- Two-panel axial: CT | PSMA PET, 18F-PSMA tracer
- slice 19 of 401
- PET matrix 200×200, 4.1 mm in-plane voxel size
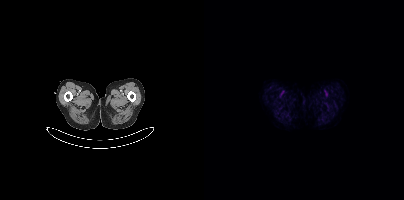
Findings: This slice has no annotated PSMA-avid lesion.